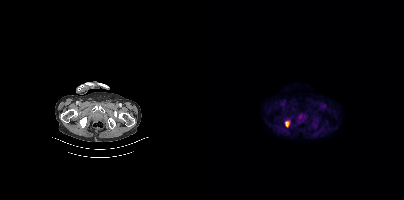
Findings: Coordinates are pixels of the whole 404×200 image, on the PET (right) panel. PSMA-avid tumor lesion bounding box (x0, y0)-(x1, y1): (285, 119)-(290, 126).
Technique: Left: CT. Right: PSMA PET, same axial level, 18F tracer. acquired on Siemens Biograph mCT Flow 20. slice 69 of 411. PET matrix 200×200, 4.1 mm in-plane voxel size.